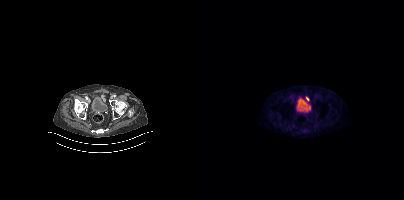
{"modality":"PSMA PET/CT","view":"axial","tracer":"18F","image_size":[404,200],"boxes_on":"pet_panel","coord_format":"x0,y0,x1,y1","psma_avid_lesions":false}